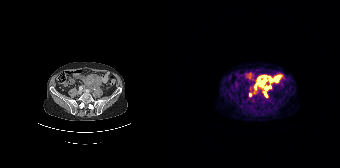
Coordinates are pixels of the whole 340×168 image, on the PET (right) panel. (showing 5 of 6 foci) PSMA-avid tumor lesion bounding boxes (x1, y1, x2, y2): x1=255 y1=75 x2=265 y2=87 | x1=265 y1=86 x2=271 y2=90 | x1=264 y1=92 x2=266 y2=96. Small PSMA-avid foci (2 to 4 PET voxels across) near (center x, center y): (270, 80) | (250, 94).
modality: PSMA PET/CT | tracer: [68Ga]Ga-PSMA-11 | view: axial